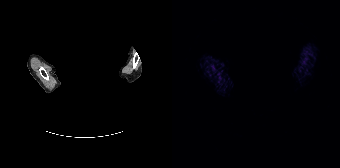
A rectangle over the head was blacked out to remove identifiable facial features.
This slice has no annotated PSMA-avid lesion.